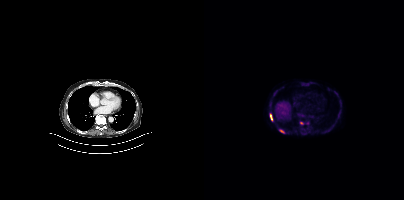
{"modality":"PSMA PET/CT","view":"axial","tracer":"[18F]PSMA-1007","image_size":[404,200],"boxes_on":"pet_panel","coord_format":"x0,y0,x1,y1","partial":true,"lesion_bboxes":[[279,129,284,133],[270,114,272,120]]}